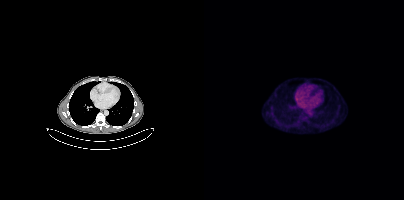
{"modality":"PSMA PET/CT","view":"axial","tracer":"[18F]PSMA-1007","image_size":[404,200],"boxes_on":"pet_panel","coord_format":"x0,y0,x1,y1","psma_avid_lesions":false}